- Paired axial CT (left) and PSMA PET (right), 18F-PSMA tracer
- slice position z = -246 mm
- PET matrix 200×200, 4.1 mm in-plane voxel size
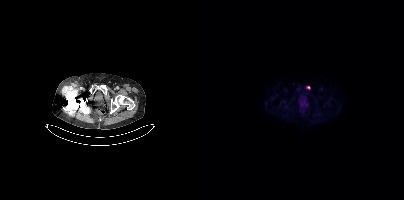
Findings: Coordinates are pixels of the whole 404×200 image, on the PET (right) panel. PSMA-avid tumor lesion bounding box (x1, y1, x2, y2): x1=306 y1=86 x2=310 y2=89.